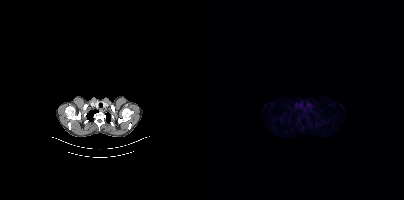
Technique: Two-panel axial: CT | PSMA PET, 18F-PSMA tracer. slice 358 of 435. PET matrix 200×200, 4.1 mm in-plane voxel size.
Findings: No PSMA-avid tumor lesions on this slice.